- Paired axial CT (left) and PSMA PET (right), 18F-PSMA tracer
- acquired on Siemens Biograph mCT Flow 20
- slice position z = -100 mm
- PET matrix 200×200, 4.1 mm in-plane voxel size
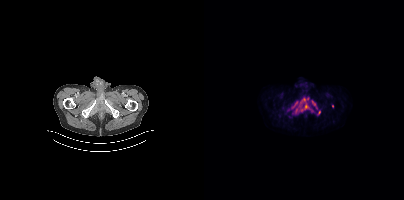
Findings: Coordinates are pixels of the whole 404×200 image, on the PET (right) panel. PSMA-avid tumor lesion bounding boxes (x1, y1, x2, y2): x1=291 y1=97 x2=313 y2=113 | x1=311 y1=100 x2=317 y2=109. Small PSMA-avid foci (2 to 4 PET voxels across) near (center x, center y): (319, 112) | (332, 106).